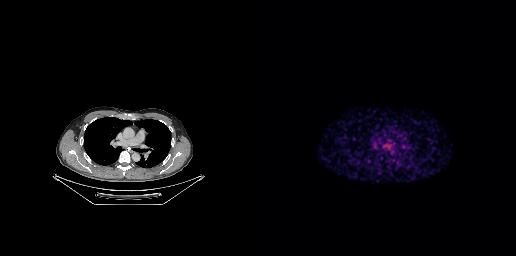
Two-panel axial: CT | PSMA PET, 68Ga tracer. Negative for PSMA-avid disease on this slice.